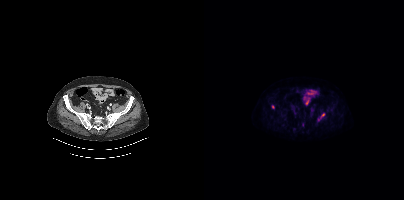
Technique: Paired axial CT (left) and PSMA PET (right), 18F-PSMA tracer. PET matrix 200×200, 4.1 mm in-plane voxel size.
Findings: Coordinates are pixels of the whole 404×200 image, on the PET (right) panel. Small PSMA-avid foci (2 to 4 PET voxels across) near (center x, center y): (273, 106); (322, 115); (302, 124); (318, 119).